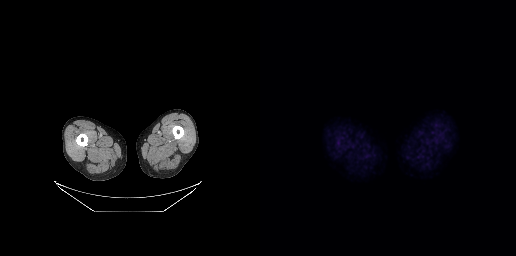
No tumor lesions annotated on this slice. Paired axial CT (left) and PSMA PET (right), 18F tracer. PET matrix 256×256, 2.7 mm in-plane voxel size.